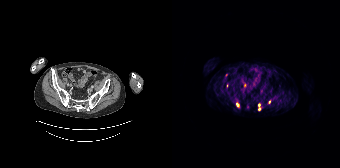
{"modality":"PSMA PET/CT","view":"axial","tracer":"68Ga-PSMA","image_size":[340,168],"boxes_on":"pet_panel","coord_format":"x0,y0,x1,y1","partial":true,"lesion_bboxes":[],"small_foci_centers":[[244,85],[238,105],[258,104],[259,108]]}